Paired axial CT (left) and PSMA PET (right), [18F]PSMA-1007 tracer. The face region was removed for patient privacy by blanking a rectangle over the head.
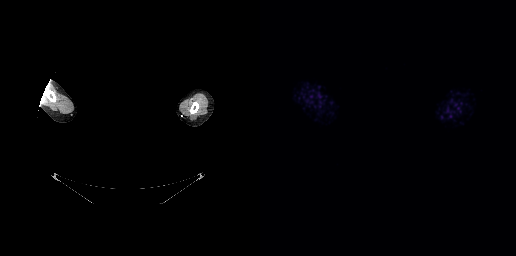
Negative for PSMA-avid disease on this slice.